Two-panel axial: CT | PSMA PET, 18F tracer. Acquired on Siemens Biograph mCT Flow 20. PET matrix 200×200, 4.1 mm in-plane voxel size.
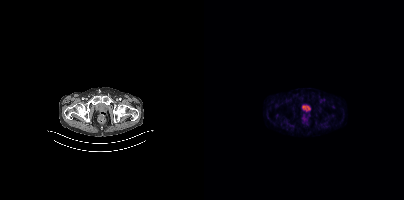
No tumor lesions annotated on this slice.